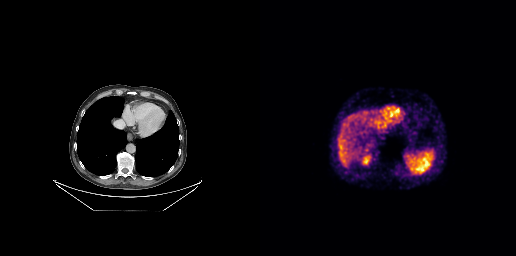
This slice has no annotated PSMA-avid lesion. Two-panel axial: CT | PSMA PET, 68Ga-PSMA tracer. Acquired on GE Discovery 690. Slice position z = -542 mm.